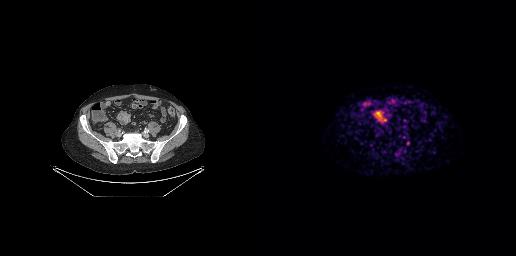
- Two-panel axial: CT | PSMA PET, [68Ga]Ga-PSMA-11 tracer
- acquired on GE Discovery 690
- slice 116 of 299
Findings: Coordinates are pixels of the whole 516×256 image, on the PET (right) panel. Small PSMA-avid focus (2 to 4 PET voxels across) near (center x, center y): (407, 142).